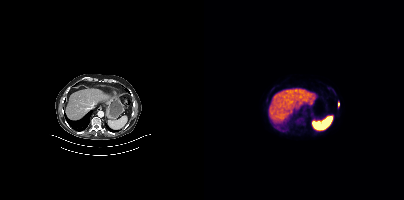
Coordinates are pixels of the whole 404×200 image, on the PET (right) panel. Small PSMA-avid focus (2 to 4 PET voxels across) near (center x, center y): (338, 104). Two-panel axial: CT | PSMA PET, [18F]PSMA-1007 tracer. Acquired on Siemens Biograph mCT Flow 20. Slice position z = -576 mm. PET matrix 200×200, 4.1 mm in-plane voxel size.